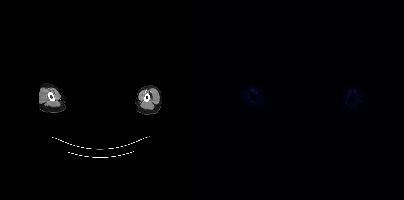
modality: PSMA PET/CT | tracer: 18F | view: axial | redaction: head region blacked out before release
No tumor lesions annotated on this slice.